Two-panel axial: CT | PSMA PET, 68Ga tracer. Acquired on GE Discovery 690. Slice 148 of 263. PET matrix 256×256, 2.7 mm in-plane voxel size.
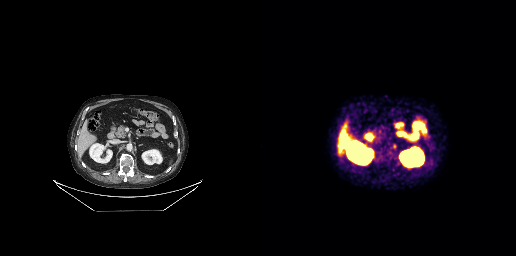
No tumor lesions annotated on this slice.